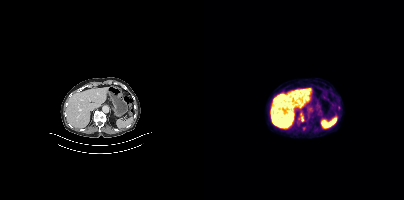
Coordinates are pixels of the whole 404×200 image, on the PET (right) panel. Small PSMA-avid focus (2 to 4 PET voxels across) near (center x, center y): (302, 118). Paired axial CT (left) and PSMA PET (right), 18F-PSMA tracer. Slice 216 of 407.